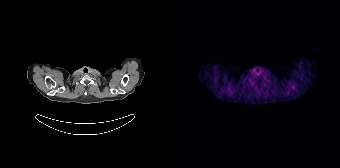
Paired axial CT (left) and PSMA PET (right), 68Ga-PSMA tracer. Slice 161 of 195. PET matrix 168×168, 4.1 mm in-plane voxel size. No PSMA-avid tumor lesions on this slice.